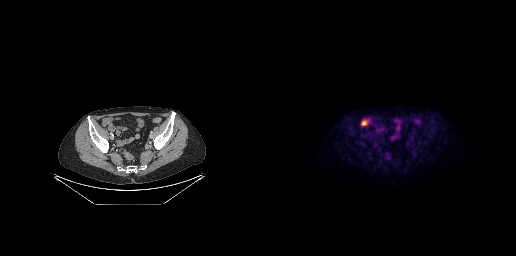
{"modality":"PSMA PET/CT","view":"axial","tracer":"18F","image_size":[516,256],"boxes_on":"pet_panel","coord_format":"x0,y0,x1,y1","psma_avid_lesions":false}